- Paired axial CT (left) and PSMA PET (right), [18F]PSMA-1007 tracer
- slice 292 of 417
- PET matrix 200×200, 4.1 mm in-plane voxel size
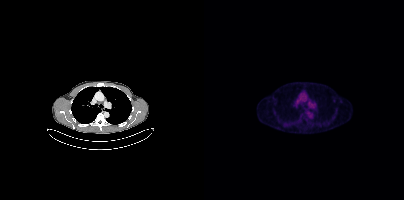
Findings: No PSMA-avid tumor lesions on this slice.